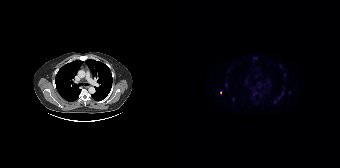
Coordinates are pixels of the whole 340×168 image, on the PET (right) panel. (showing 2 of 3 foci) Small PSMA-avid foci (2 to 4 PET voxels across) near (center x, center y): (220, 92) (255, 93).